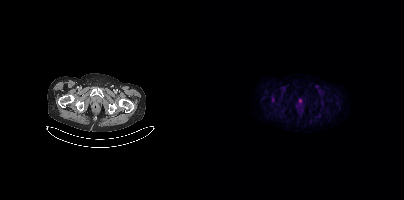
- Left: CT. Right: PSMA PET, same axial level, 18F tracer
- PET matrix 200×200, 4.1 mm in-plane voxel size
Findings: No tumor lesions annotated on this slice.